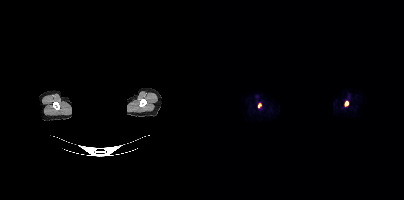
- Paired axial CT (left) and PSMA PET (right), [18F]PSMA-1007 tracer
- PET matrix 200×200, 4.1 mm in-plane voxel size
- facial anatomy redacted by setting a rectangular region of the head to black
Findings: Coordinates are pixels of the whole 404×200 image, on the PET (right) panel. PSMA-avid tumor lesion bounding boxes (x0,y0,x1,y1): [345,101,348,106], [258,103,261,107].